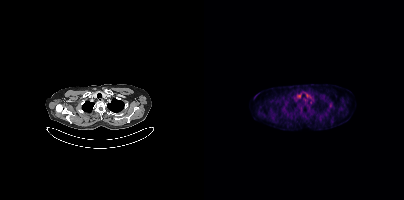
modality: PSMA PET/CT | tracer: 18F | view: axial
Coordinates are pixels of the whole 404×200 image, on the PET (right) panel. Small PSMA-avid focus (2 to 4 PET voxels across) near (center x, center y): (330, 105).